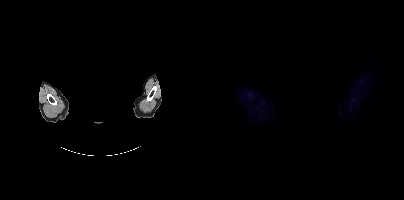
Two-panel axial: CT | PSMA PET, 18F-PSMA tracer. A rectangle over the head was blacked out to remove identifiable facial features. No PSMA-avid tumor lesions on this slice.